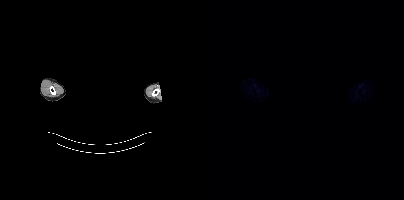
deidentification: face masked with black rectangle | modality: PSMA PET/CT | tracer: 18F | view: axial
Negative for PSMA-avid disease on this slice.